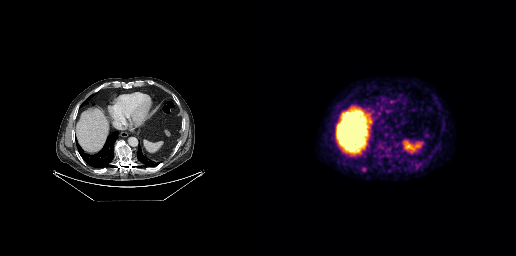
{"image_size":[516,256],"boxes_on":"pet_panel","coord_format":"x0,y0,x1,y1","lesion_bboxes":[],"small_foci_centers":[[364,169]],"modality":"PSMA PET/CT","view":"axial","tracer":"18F"}